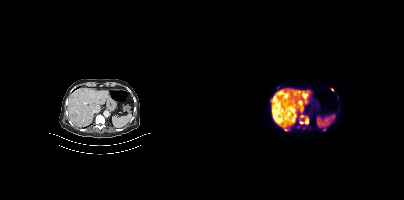
Two-panel axial: CT | PSMA PET, 18F tracer. Acquired on Siemens Biograph mCT Flow 20. Slice 221 of 403. PET matrix 200×200, 4.1 mm in-plane voxel size. Coordinates are pixels of the whole 404×200 image, on the PET (right) panel. (showing 5 of 6 foci) PSMA-avid tumor lesion bounding box (x1, y1, x2, y2): x1=300 y1=115 x2=308 y2=124. Small PSMA-avid foci (2 to 4 PET voxels across) near (center x, center y): (301, 122) / (285, 129) / (332, 89) / (273, 116).